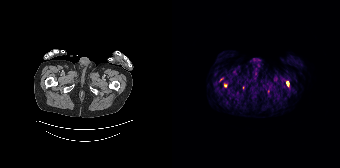
Left: CT. Right: PSMA PET, same axial level, [68Ga]Ga-PSMA-11 tracer. Acquired on Siemens Biograph 64-4R TruePoint. Slice position z = -860 mm. Coordinates are pixels of the whole 340×168 image, on the PET (right) panel. Small PSMA-avid foci (2 to 4 PET voxels across) near (center x, center y): (287, 83) | (225, 85).